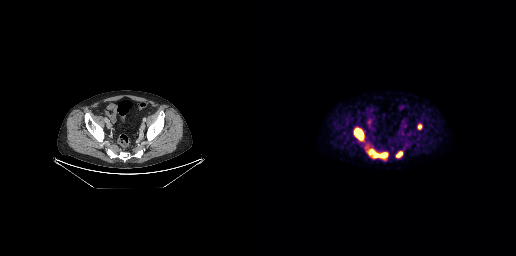
{"image_size":[516,256],"boxes_on":"pet_panel","coord_format":"x0,y0,x1,y1","lesion_bboxes":[[367,148,388,159],[354,127,364,140],[396,151,402,157],[418,125,421,129]],"modality":"PSMA PET/CT","view":"axial","tracer":"18F-PSMA"}